Technique: Paired axial CT (left) and PSMA PET (right), 18F-PSMA tracer. acquired on Siemens Biograph mCT Flow 20. slice position z = -691 mm. PET matrix 200×200, 4.1 mm in-plane voxel size.
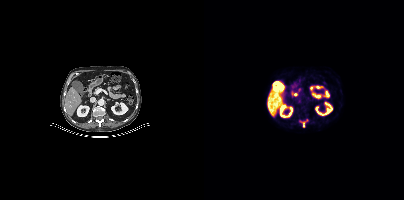
Findings: Coordinates are pixels of the whole 404×200 image, on the PET (right) panel. (showing 1 of 2 foci) PSMA-avid tumor lesion bounding box (x1, y1, x2, y2): x1=302 y1=122 x2=304 y2=127.